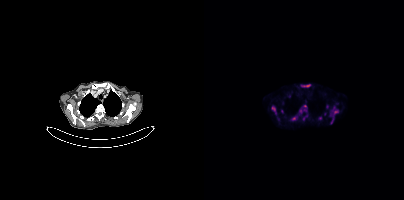
{"modality":"PSMA PET/CT","view":"axial","tracer":"18F-PSMA","image_size":[404,200],"boxes_on":"pet_panel","coord_format":"x0,y0,x1,y1","partial":true,"lesion_bboxes":[[272,106,275,111],[334,110,338,114],[302,84,309,86],[331,119,333,123]],"small_foci_centers":[[293,118],[305,106],[320,118],[300,111],[303,118]]}